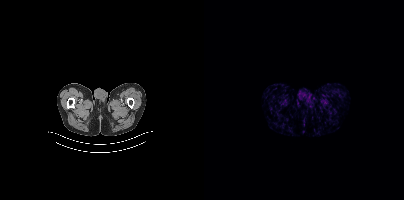
Findings: This slice has no annotated PSMA-avid lesion.
Technique: Two-panel axial: CT | PSMA PET, [68Ga]Ga-PSMA-11 tracer. acquired on Siemens Biograph mCT Flow 20. slice 18 of 373.